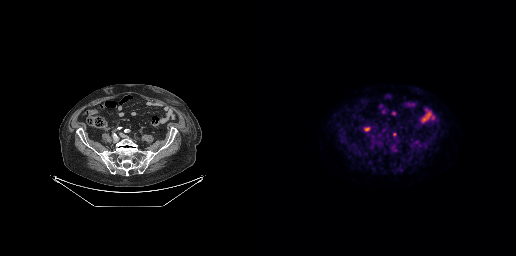
Technique: Paired axial CT (left) and PSMA PET (right), [18F]PSMA-1007 tracer. acquired on GE Discovery 690. slice position z = -695 mm. PET matrix 256×256, 2.7 mm in-plane voxel size.
Findings: Coordinates are pixels of the whole 516×256 image, on the PET (right) panel. Small PSMA-avid focus (2 to 4 PET voxels across) near (center x, center y): (394, 134).